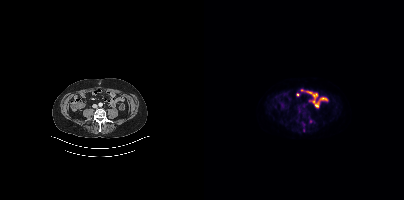
Coordinates are pixels of the whole 404×200 image, on the PET (right) panel. (showing 1 of 2 foci) PSMA-avid tumor lesion bounding box (x0,y0,x1,y1): [309,119,312,123].